Technique: Left: CT. Right: PSMA PET, same axial level, 18F-PSMA tracer. slice position z = -1053 mm.
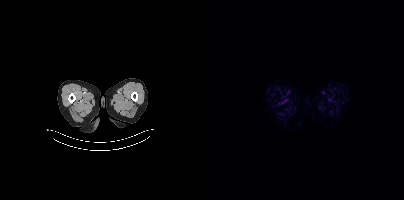
Findings: Negative for PSMA-avid disease on this slice.